modality: PSMA PET/CT | tracer: 18F-PSMA | view: axial
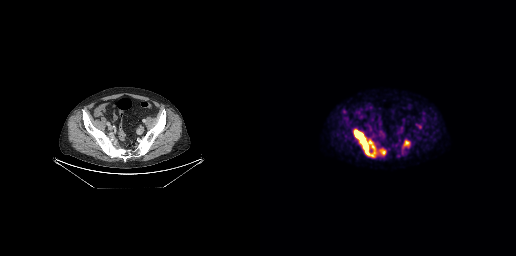
Coordinates are pixels of the whole 516×256 image, on the PET (right) panel. PSMA-avid tumor lesion bounding boxes (x1, y1, x2, y2): x1=354 y1=129 x2=376 y2=157 / x1=404 y1=140 x2=409 y2=146 / x1=379 y1=149 x2=385 y2=154.